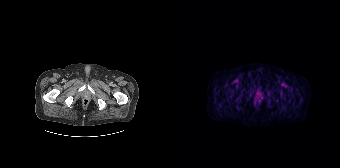
Findings: No PSMA-avid tumor lesions on this slice.
Technique: Two-panel axial: CT | PSMA PET, 18F-PSMA tracer. acquired on Siemens Biograph 64-4R TruePoint.